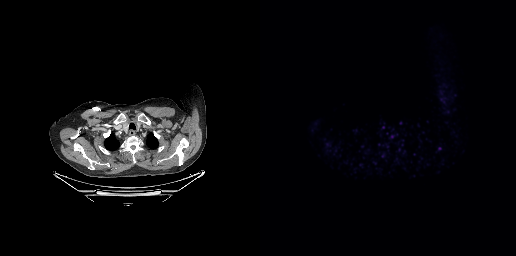
Findings: No PSMA-avid tumor lesions on this slice.
Technique: Paired axial CT (left) and PSMA PET (right), 18F tracer. acquired on GE Discovery 690. slice 220 of 263. PET matrix 256×256, 2.7 mm in-plane voxel size.